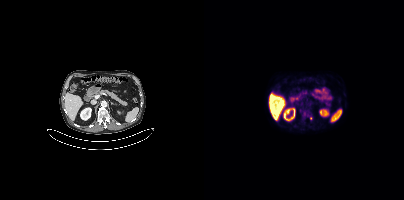
Coordinates are pixels of the whole 404×200 image, on the PET (right) panel. PSMA-avid tumor lesion bounding box (x0,y0,x1,y1): [302,112,306,116]. Small PSMA-avid focus (2 to 4 PET voxels across) near (center x, center y): (311, 118).